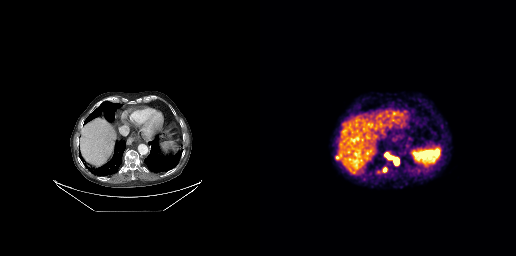
modality: PSMA PET/CT | tracer: [68Ga]Ga-PSMA-11 | view: axial
Coordinates are pixels of the whole 516×256 image, on the PET (right) panel. PSMA-avid tumor lesion bounding boxes (x1, y1, x2, y2): x1=385 y1=153 x2=398 y2=165 / x1=376 y1=170 x2=381 y2=174 / x1=383 y1=167 x2=387 y2=172. Small PSMA-avid foci (2 to 4 PET voxels across) near (center x, center y): (337, 157) / (340, 155).